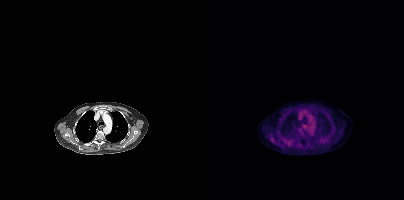
modality: PSMA PET/CT | tracer: [18F]PSMA-1007 | view: axial | PET matrix: 200×200
Coordinates are pixels of the whole 404×200 image, on the PET (right) panel. Small PSMA-avid focus (2 to 4 PET voxels across) near (center x, center y): (280, 119).